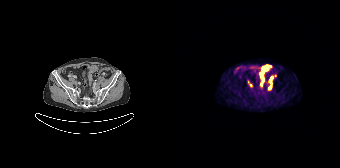
Two-panel axial: CT | PSMA PET, 68Ga tracer. PET matrix 168×168, 4.1 mm in-plane voxel size.
Coordinates are pixels of the whole 340×168 image, on the PET (right) panel. PSMA-avid tumor lesion bounding boxes:
| # | x0 | y0 | x1 | y1 |
|---|---|---|---|---|
| 1 | 260 | 65 | 270 | 80 |
| 2 | 269 | 76 | 272 | 89 |
| 3 | 261 | 82 | 263 | 86 |
Small PSMA-avid focus (2 to 4 PET voxels across) near (center x, center y): (250, 85).